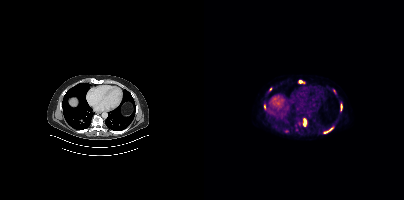
modality: PSMA PET/CT | tracer: [18F]PSMA-1007 | view: axial | PET matrix: 200×200
Coordinates are pixels of the whole 404×200 image, on the PET (right) panel. PSMA-avid tumor lesion bounding boxes (x0, y0)-(x1, y1): (303, 118)-(306, 126) / (341, 104)-(342, 110). Small PSMA-avid foci (2 to 4 PET voxels across) near (center x, center y): (300, 81) / (264, 106) / (270, 89) / (331, 129).